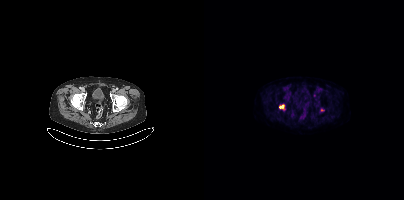
- Left: CT. Right: PSMA PET, same axial level, 18F tracer
- acquired on Siemens Biograph mCT Flow 20
- slice 76 of 387
- PET matrix 200×200, 4.1 mm in-plane voxel size
Findings: Coordinates are pixels of the whole 404×200 image, on the PET (right) panel. PSMA-avid tumor lesion bounding box (x1, y1, x2, y2): x1=279 y1=104 x2=283 y2=108. Small PSMA-avid foci (2 to 4 PET voxels across) near (center x, center y): (322, 110) / (314, 95).